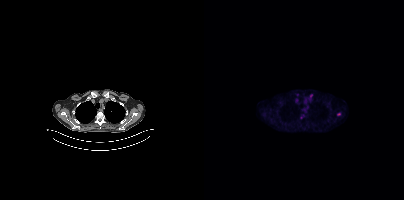
Findings: Coordinates are pixels of the whole 404×200 image, on the PET (right) panel. (showing 2 of 3 foci) Small PSMA-avid foci (2 to 4 PET voxels across) near (center x, center y): (338, 114) | (311, 95).
Technique: Two-panel axial: CT | PSMA PET, [18F]PSMA-1007 tracer.